Two-panel axial: CT | PSMA PET, 18F-PSMA tracer. PET matrix 200×200, 4.1 mm in-plane voxel size.
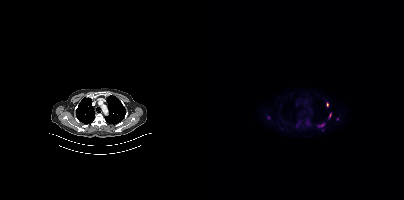
Coordinates are pixels of the whole 404×200 image, on the PET (right) panel. PSMA-avid tumor lesion bounding boxes (partial; 1 more focus not listed):
| # | x0 | y0 | x1 | y1 |
|---|---|---|---|---|
| 1 | 319 | 124 | 323 | 126 |
Small PSMA-avid foci (2 to 4 PET voxels across) near (center x, center y): (327, 104); (337, 118).